Two-panel axial: CT | PSMA PET, [18F]PSMA-1007 tracer. Slice 251 of 452. PET matrix 200×200, 4.1 mm in-plane voxel size.
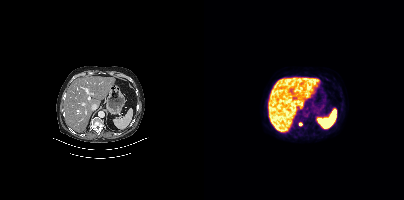
Coordinates are pixels of the whole 404×200 image, on the PET (right) panel. Small PSMA-avid focus (2 to 4 PET voxels across) near (center x, center y): (300, 124).